modality: PSMA PET/CT | tracer: 68Ga | view: axial | PET matrix: 256×256
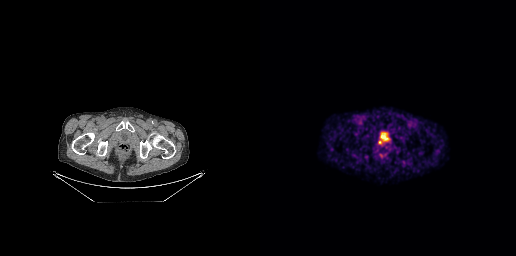
Coordinates are pixels of the whole 516×256 image, on the PET (right) panel. PSMA-avid tumor lesion bounding box (x1, y1, x2, y2): x1=378 y1=140 x2=381 y2=145.